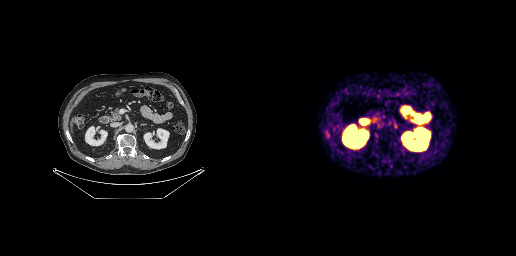
{"modality":"PSMA PET/CT","view":"axial","tracer":"68Ga","image_size":[516,256],"boxes_on":"pet_panel","coord_format":"x0,y0,x1,y1","psma_avid_lesions":false}